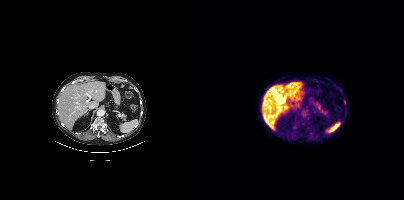
modality: PSMA PET/CT | tracer: 18F | view: axial
This slice has no annotated PSMA-avid lesion.